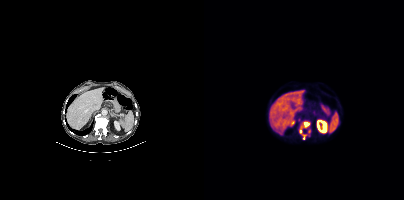
Findings: Coordinates are pixels of the whole 404×200 image, on the PET (right) panel. PSMA-avid tumor lesion bounding boxes (x0, y0)-(x1, y1): (299, 122)-(309, 133) / (306, 129)-(310, 135). Small PSMA-avid foci (2 to 4 PET voxels across) near (center x, center y): (303, 138) / (298, 119).
- Left: CT. Right: PSMA PET, same axial level, [18F]PSMA-1007 tracer
- PET matrix 200×200, 4.1 mm in-plane voxel size